Two-panel axial: CT | PSMA PET, 18F-PSMA tracer.
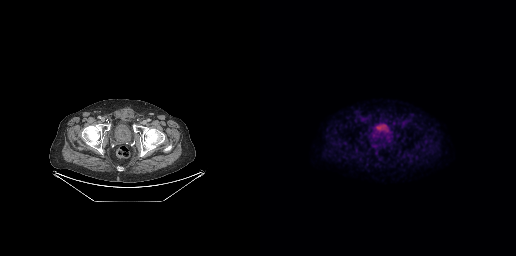
Negative for PSMA-avid disease on this slice.